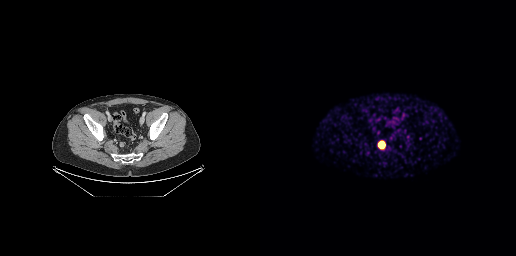
Two-panel axial: CT | PSMA PET, 68Ga-PSMA tracer. Slice 69 of 263.
Coordinates are pixels of the whole 516×256 image, on the PET (right) panel. PSMA-avid tumor lesion bounding boxes:
| # | x0 | y0 | x1 | y1 |
|---|---|---|---|---|
| 1 | 379 | 141 | 384 | 147 |